Technique: Two-panel axial: CT | PSMA PET, 18F-PSMA tracer. PET matrix 200×200, 4.1 mm in-plane voxel size.
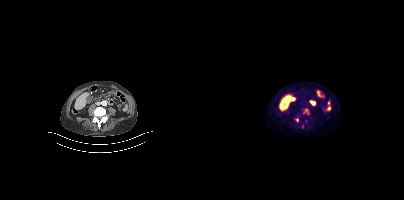
Findings: Coordinates are pixels of the whole 404×200 image, on the PET (right) panel. (showing 2 of 3 foci) PSMA-avid tumor lesion bounding box (x1, y1, x2, y2): x1=303 y1=108 x2=309 y2=114. Small PSMA-avid focus (2 to 4 PET voxels across) near (center x, center y): (297, 119).